- Two-panel axial: CT | PSMA PET, [18F]PSMA-1007 tracer
- PET matrix 200×200, 4.1 mm in-plane voxel size
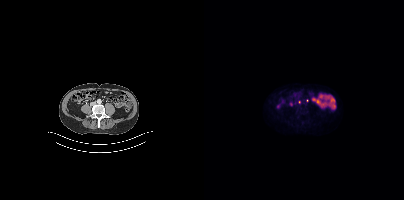
Findings: Coordinates are pixels of the whole 404×200 image, on the PET (right) panel. (showing 2 of 3 foci) Small PSMA-avid foci (2 to 4 PET voxels across) near (center x, center y): (291, 104), (299, 101).